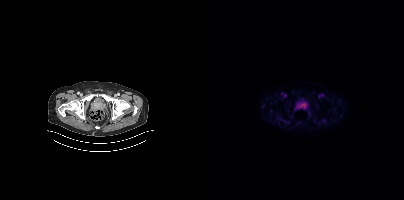
modality: PSMA PET/CT | tracer: 18F-PSMA | view: axial | PET matrix: 200×200
Coordinates are pixels of the whole 404×200 image, on the PET (right) panel. PSMA-avid tumor lesion bounding box (x0, y0)-(x1, y1): (299, 103)-(306, 109).